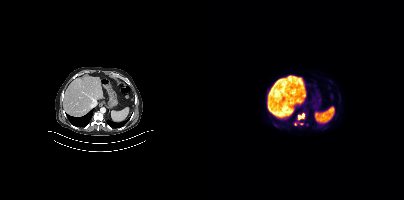
{"modality":"PSMA PET/CT","view":"axial","tracer":"[18F]PSMA-1007","image_size":[404,200],"boxes_on":"pet_panel","coord_format":"x0,y0,x1,y1","lesion_bboxes":[[298,113,304,119]],"small_foci_centers":[[295,124],[301,123]]}